modality: PSMA PET/CT | tracer: 18F | view: axial
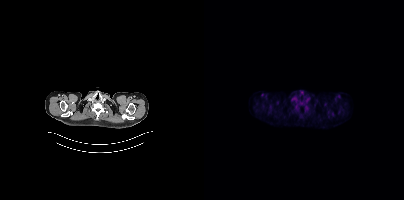
No PSMA-avid tumor lesions on this slice.